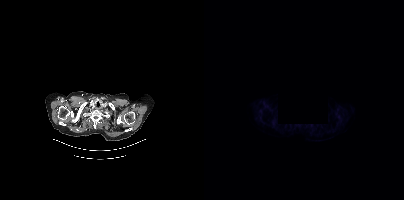
modality: PSMA PET/CT | tracer: 18F-PSMA | view: axial | PET matrix: 200×200 | deidentification: region redacted
Coordinates are pixels of the whole 404×200 image, on the PET (right) panel. (showing 1 of 2 foci) PSMA-avid tumor lesion bounding box (x0,y0,x1,y1): [272,120,275,125].